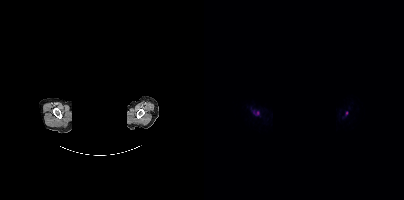
Privacy masking over the head, with the pixels inside a rectangle set to black. Paired axial CT (left) and PSMA PET (right), [18F]PSMA-1007 tracer. Acquired on Siemens Biograph mCT Flow 20.
Coordinates are pixels of the whole 404×200 image, on the PET (right) panel. PSMA-avid tumor lesion bounding boxes:
| # | x0 | y0 | x1 | y1 |
|---|---|---|---|---|
| 1 | 253 | 110 | 258 | 114 |
Small PSMA-avid focus (2 to 4 PET voxels across) near (center x, center y): (346, 113).